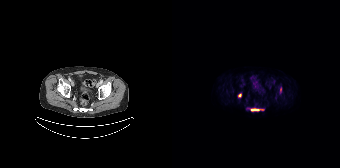
- Two-panel axial: CT | PSMA PET, 18F tracer
- slice position z = -1212 mm
- PET matrix 168×168, 4.1 mm in-plane voxel size
Findings: Coordinates are pixels of the whole 340×168 image, on the PET (right) panel. (showing 2 of 3 foci) PSMA-avid tumor lesion bounding box (x0,y0,x1,y1): [251,108,263,111]. Small PSMA-avid focus (2 to 4 PET voxels across) near (center x, center y): (239, 95).